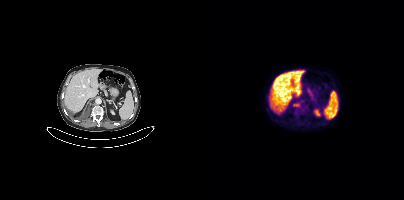
modality: PSMA PET/CT | tracer: [18F]PSMA-1007 | view: axial | PET matrix: 200×200
Coordinates are pixels of the whole 404×200 image, on the PET (right) panel. PSMA-avid tumor lesion bounding box (x0,y0,x1,y1): [293,104,299,106].